Two-panel axial: CT | PSMA PET, [18F]PSMA-1007 tracer. Slice 24 of 403.
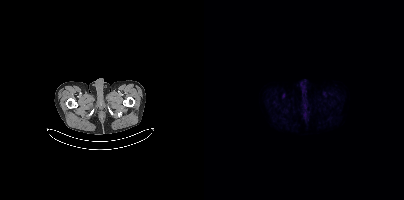
Coordinates are pixels of the whole 404×200 image, on the PET (right) panel. Small PSMA-avid focus (2 to 4 PET voxels across) near (center x, center y): (305, 113).